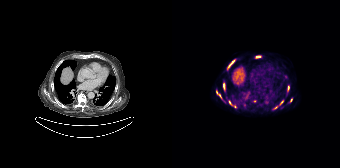
Findings: Coordinates are pixels of the whole 340×168 image, on the PET (right) panel. PSMA-avid tumor lesion bounding boxes (x1, y1, x2, y2): x1=228 y1=59 x2=235 y2=67 / x1=223 y1=83 x2=225 y2=90 / x1=229 y1=100 x2=236 y2=107 / x1=216 y1=90 x2=221 y2=98 / x1=256 y1=56 x2=260 y2=57 / x1=288 y1=86 x2=289 y2=90. Small PSMA-avid foci (2 to 4 PET voxels across) near (center x, center y): (275, 107) / (291, 100) / (254, 100) / (281, 101).
- Left: CT. Right: PSMA PET, same axial level, 18F tracer
- slice position z = -1180 mm